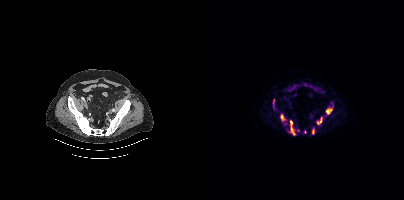
{"modality":"PSMA PET/CT","view":"axial","tracer":"18F","image_size":[404,200],"boxes_on":"pet_panel","coord_format":"x0,y0,x1,y1","partial":true,"lesion_bboxes":[[290,120,295,135],[326,107,332,114],[280,114,285,120],[317,119,321,124],[312,129,314,134],[273,99,274,103]],"small_foci_centers":[[305,132]]}